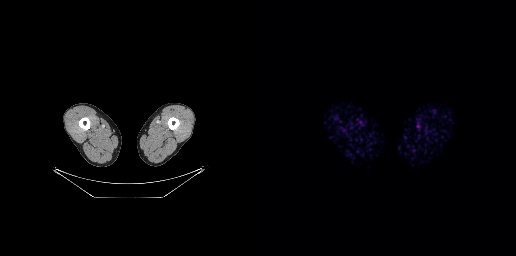
No tumor lesions annotated on this slice.